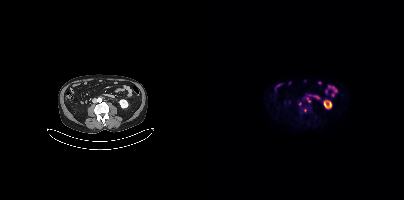
Coordinates are pixels of the whole 404×200 image, on the PET (right) panel. PSMA-avid tumor lesion bounding box (x1, y1, x2, y2): x1=306 y1=98 x2=310 y2=102. Small PSMA-avid focus (2 to 4 PET voxels across) near (center x, center y): (305, 110).